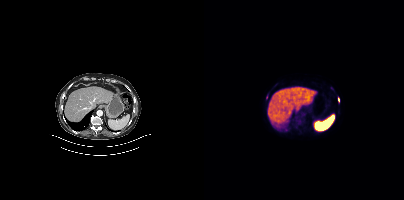
{"modality":"PSMA PET/CT","view":"axial","tracer":"18F","image_size":[404,200],"boxes_on":"pet_panel","coord_format":"x0,y0,x1,y1","lesion_bboxes":[],"small_foci_centers":[[338,99],[266,97]]}